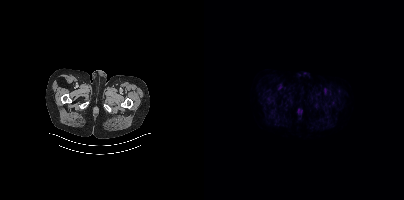
{"modality":"PSMA PET/CT","view":"axial","tracer":"[18F]PSMA-1007","image_size":[404,200],"boxes_on":"pet_panel","coord_format":"x0,y0,x1,y1","psma_avid_lesions":false}